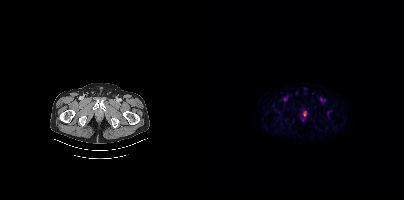
Technique: Two-panel axial: CT | PSMA PET, 18F-PSMA tracer. PET matrix 200×200, 4.1 mm in-plane voxel size.
Findings: Coordinates are pixels of the whole 404×200 image, on the PET (right) panel. Small PSMA-avid focus (2 to 4 PET voxels across) near (center x, center y): (304, 113).